modality: PSMA PET/CT | tracer: [18F]PSMA-1007 | view: axial | PET matrix: 200×200
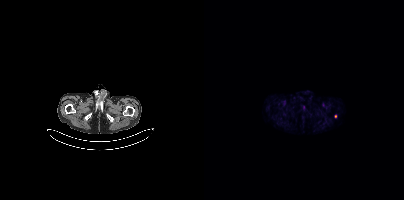
Coordinates are pixels of the whole 404×200 image, on the PET (right) panel. Small PSMA-avid focus (2 to 4 PET voxels across) near (center x, center y): (335, 116).